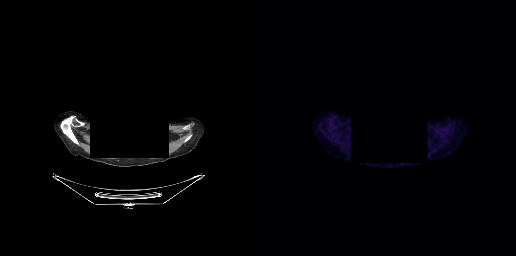
Technique: Paired axial CT (left) and PSMA PET (right), 18F tracer. slice position z = -266 mm.
Note: Face de-identified by blanking a block of the head.
Findings: This slice has no annotated PSMA-avid lesion.